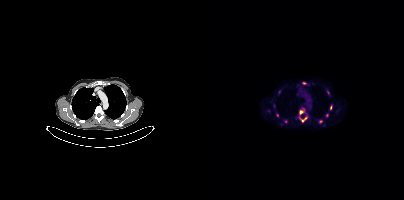
Coordinates are pixels of the whole 404×200 image, on the PET (right) panel. (showing 9 of 11 foci) PSMA-avid tumor lesion bounding boxes (x0,y0,x1,y1): [299,108,307,122] [330,105,332,110] [302,82,306,84]. Small PSMA-avid foci (2 to 4 PET voxels across) near (center x, center y): (320, 121) (327, 115) (328, 92) (285, 121) (277, 115) (279, 92). Left: CT. Right: PSMA PET, same axial level, 18F-PSMA tracer. Acquired on Siemens Biograph mCT Flow 20. PET matrix 200×200, 4.1 mm in-plane voxel size.